- Left: CT. Right: PSMA PET, same axial level, 68Ga tracer
- acquired on Siemens Biograph mCT Flow 20
- slice position z = -1190 mm
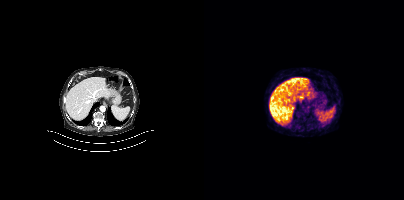
Findings: Negative for PSMA-avid disease on this slice.